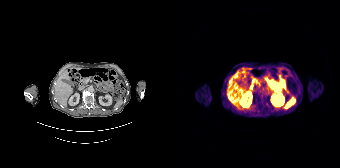
Negative for PSMA-avid disease on this slice.